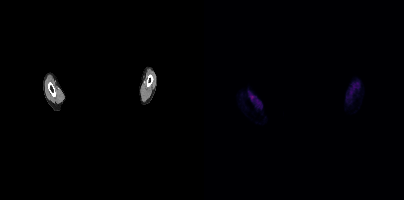
{"modality":"PSMA PET/CT","view":"axial","tracer":"18F","image_size":[404,200],"boxes_on":"pet_panel","coord_format":"x0,y0,x1,y1","de-identification":"face masked with black rectangle","psma_avid_lesions":false}